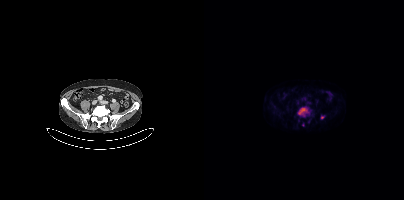
Two-panel axial: CT | PSMA PET, [18F]PSMA-1007 tracer. Slice 129 of 431. PET matrix 200×200, 4.1 mm in-plane voxel size. Coordinates are pixels of the whole 404×200 image, on the PET (right) panel. (showing 2 of 3 foci) PSMA-avid tumor lesion bounding box (x0, y0)-(x1, y1): (298, 107)-(309, 116). Small PSMA-avid focus (2 to 4 PET voxels across) near (center x, center y): (322, 117).